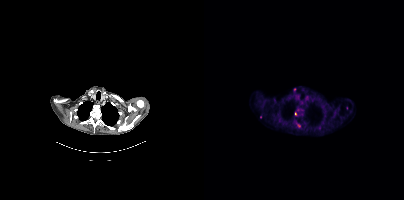
Findings: Coordinates are pixels of the whole 404×200 image, on the PET (right) panel. (showing 3 of 5 foci) Small PSMA-avid foci (2 to 4 PET voxels across) near (center x, center y): (299, 125) (295, 113) (260, 116).
Technique: Two-panel axial: CT | PSMA PET, [18F]PSMA-1007 tracer. slice position z = -902 mm.